Two-panel axial: CT | PSMA PET, 18F tracer. PET matrix 200×200, 4.1 mm in-plane voxel size.
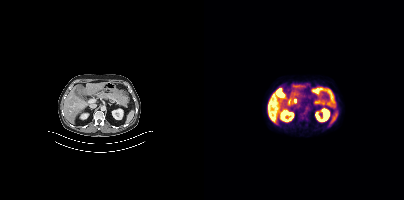
No PSMA-avid tumor lesions on this slice.